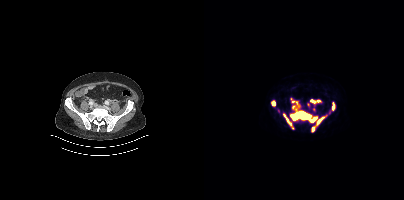
Technique: Two-panel axial: CT | PSMA PET, 18F tracer. PET matrix 200×200, 4.1 mm in-plane voxel size.
Findings: Coordinates are pixels of the whole 404×200 image, on the PET (right) panel. (showing 5 of 8 foci) PSMA-avid tumor lesion bounding boxes (x0,y0,x1,y1): [290,101,326,132], [283,114,293,129], [310,99,321,103], [332,102,335,110], [271,101,275,106].